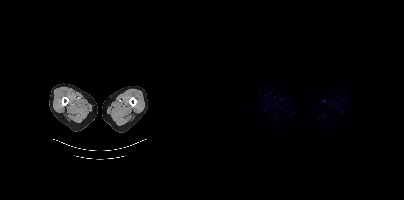
Paired axial CT (left) and PSMA PET (right), 18F tracer. Acquired on Siemens Biograph mCT Flow 20. Slice 7 of 405. No PSMA-avid tumor lesions on this slice.